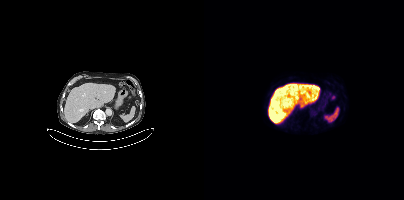
{"modality":"PSMA PET/CT","view":"axial","tracer":"18F","image_size":[404,200],"boxes_on":"pet_panel","coord_format":"x0,y0,x1,y1","psma_avid_lesions":false}